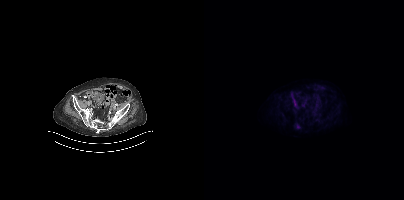
- Left: CT. Right: PSMA PET, same axial level, 18F tracer
- slice position z = -910 mm
- PET matrix 200×200, 4.1 mm in-plane voxel size
Findings: Coordinates are pixels of the whole 404×200 image, on the PET (right) panel. Small PSMA-avid focus (2 to 4 PET voxels across) near (center x, center y): (298, 126).